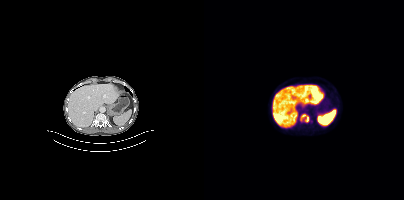
- Left: CT. Right: PSMA PET, same axial level, [18F]PSMA-1007 tracer
- PET matrix 200×200, 4.1 mm in-plane voxel size
Findings: Coordinates are pixels of the whole 404×200 image, on the PET (right) panel. (showing 1 of 2 foci) PSMA-avid tumor lesion bounding box (x0, y0)-(x1, y1): (300, 113)-(309, 122).